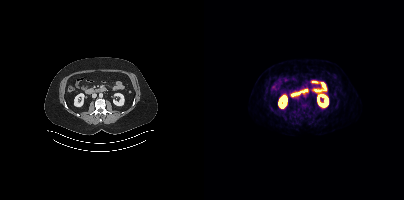
modality: PSMA PET/CT | tracer: [18F]PSMA-1007 | view: axial
This slice has no annotated PSMA-avid lesion.